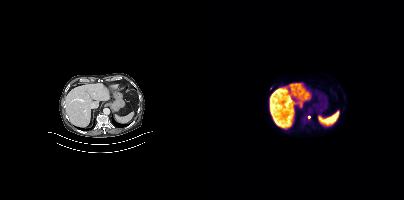
Only PSMA-avid lesion pieces thinner than 2 PET voxels on this slice (not listed). Two-panel axial: CT | PSMA PET, 18F-PSMA tracer. Acquired on Siemens Biograph mCT Flow 20. Slice 243 of 421.